Left: CT. Right: PSMA PET, same axial level, [68Ga]Ga-PSMA-11 tracer. PET matrix 256×256, 2.7 mm in-plane voxel size. A rectangle over the head was blacked out to remove identifiable facial features.
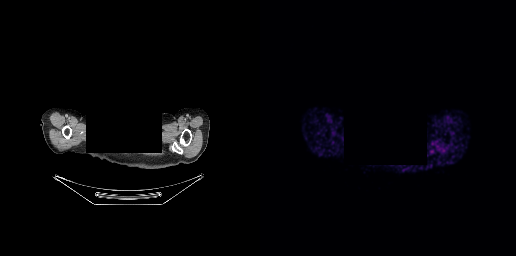
This slice has no annotated PSMA-avid lesion.